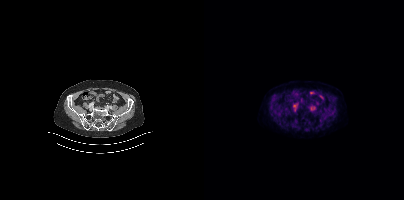
This slice has no annotated PSMA-avid lesion.
modality: PSMA PET/CT | tracer: [18F]PSMA-1007 | view: axial | PET matrix: 200×200